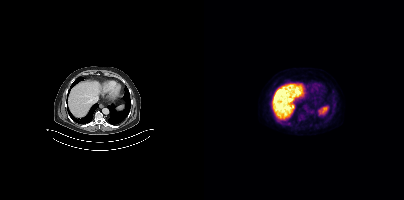
modality: PSMA PET/CT | tracer: [18F]PSMA-1007 | view: axial | PET matrix: 200×200
Negative for PSMA-avid disease on this slice.